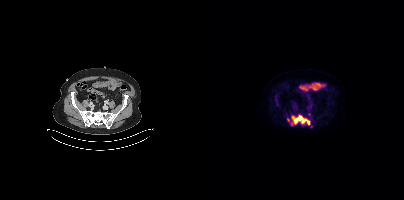
Findings: Coordinates are pixels of the whole 404×200 image, on the PET (right) panel. (showing 2 of 3 foci) PSMA-avid tumor lesion bounding box (x1, y1, x2, y2): x1=291 y1=115 x2=310 y2=125. Small PSMA-avid focus (2 to 4 PET voxels across) near (center x, center y): (288, 119).
Technique: Two-panel axial: CT | PSMA PET, 18F tracer. acquired on Siemens Biograph mCT Flow 20.